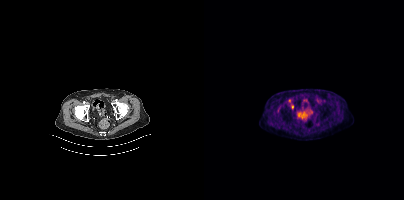
Findings: Coordinates are pixels of the whole 404×200 image, on the PET (right) panel. Small PSMA-avid focus (2 to 4 PET voxels across) near (center x, center y): (289, 100).
- Left: CT. Right: PSMA PET, same axial level, [18F]PSMA-1007 tracer